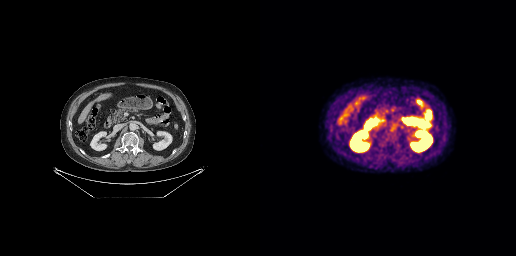
Negative for PSMA-avid disease on this slice.